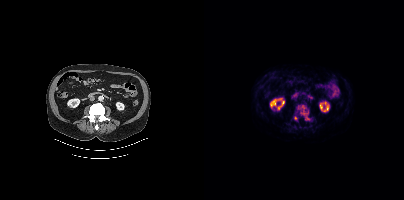
Coordinates are pixels of the whole 404×200 image, on the PET (right) panel. (showing 4 of 7 foci) PSMA-avid tumor lesion bounding box (x1, y1, x2, y2): x1=301 y1=110 x2=308 y2=114. Small PSMA-avid foci (2 to 4 PET voxels across) near (center x, center y): (303, 106) / (307, 117) / (295, 118).